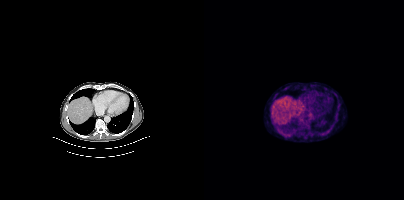
{"modality":"PSMA PET/CT","view":"axial","tracer":"[18F]PSMA-1007","image_size":[404,200],"boxes_on":"pet_panel","coord_format":"x0,y0,x1,y1","lesion_bboxes":[[298,115,303,121],[322,131,326,135],[286,133,289,137]]}